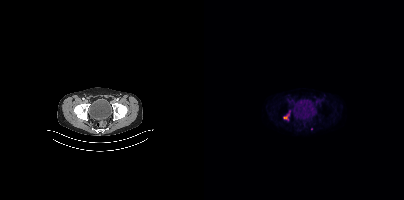
Technique: Left: CT. Right: PSMA PET, same axial level, 18F-PSMA tracer. acquired on Siemens Biograph mCT Flow 20. slice position z = -836 mm. PET matrix 200×200, 4.1 mm in-plane voxel size.
Findings: Coordinates are pixels of the whole 404×200 image, on the PET (right) panel. Small PSMA-avid foci (2 to 4 PET voxels across) near (center x, center y): (285, 117) / (311, 128).